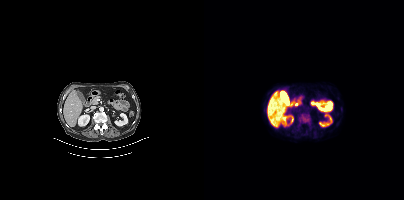
Coordinates are pixels of the whole 404×200 image, on the PET (right) panel. PSMA-avid tumor lesion bounding box (x0, y0)-(x1, y1): (299, 114)-(309, 123).
modality: PSMA PET/CT | tracer: 18F | view: axial